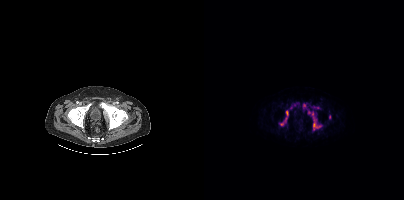
{"image_size":[404,200],"boxes_on":"pet_panel","coord_format":"x0,y0,x1,y1","partial":true,"lesion_bboxes":[[280,110,288,125],[313,122,321,128],[308,110,313,115],[290,103,296,109],[302,103,306,109],[314,106,318,109]],"small_foci_centers":[[329,116]],"modality":"PSMA PET/CT","view":"axial","tracer":"[18F]PSMA-1007"}